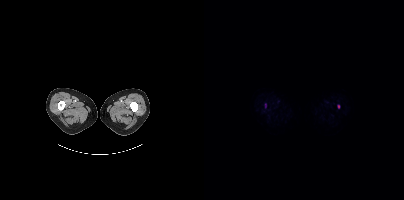
Left: CT. Right: PSMA PET, same axial level, [18F]PSMA-1007 tracer. Slice 73 of 508. PET matrix 200×200, 4.1 mm in-plane voxel size. Coordinates are pixels of the whole 404×200 image, on the PET (right) panel. Small PSMA-avid foci (2 to 4 PET voxels across) near (center x, center y): (338, 106) / (265, 104).